modality: PSMA PET/CT | tracer: [18F]PSMA-1007 | view: axial
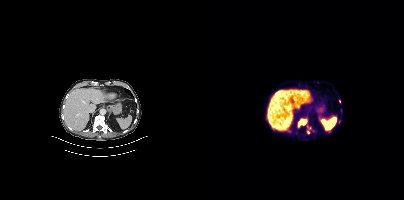
Coordinates are pixels of the whole 404×200 image, on the PET (right) panel. (showing 4 of 6 foci) PSMA-avid tumor lesion bounding box (x0, y0)-(x1, y1): (298, 119)-(306, 126). Small PSMA-avid foci (2 to 4 PET voxels across) near (center x, center y): (308, 132); (339, 101); (309, 127).